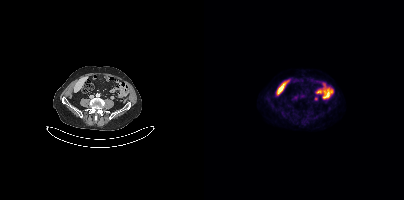
{"modality":"PSMA PET/CT","view":"axial","tracer":"18F","image_size":[404,200],"boxes_on":"pet_panel","coord_format":"x0,y0,x1,y1","psma_avid_lesions":false}